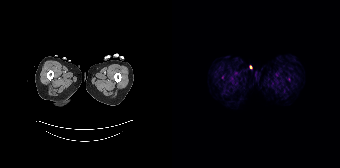
Findings: This slice has no annotated PSMA-avid lesion.
- Two-panel axial: CT | PSMA PET, 68Ga-PSMA tracer
- acquired on Siemens Biograph 64-4R TruePoint
- slice position z = -930 mm
- PET matrix 168×168, 4.1 mm in-plane voxel size